modality: PSMA PET/CT | tracer: 18F | view: axial | PET matrix: 200×200
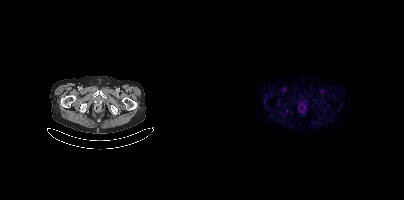
This slice has no annotated PSMA-avid lesion.